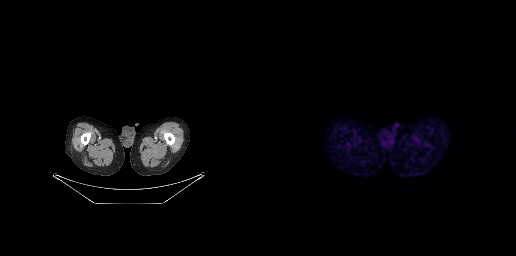
No tumor lesions annotated on this slice.